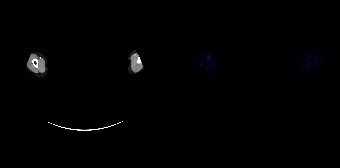
No PSMA-avid tumor lesions on this slice. The face region was removed for patient privacy by blanking a rectangle over the head. Paired axial CT (left) and PSMA PET (right), 18F-PSMA tracer. Acquired on Siemens Biograph 64-4R TruePoint.